- Left: CT. Right: PSMA PET, same axial level, [18F]PSMA-1007 tracer
- slice position z = -596 mm
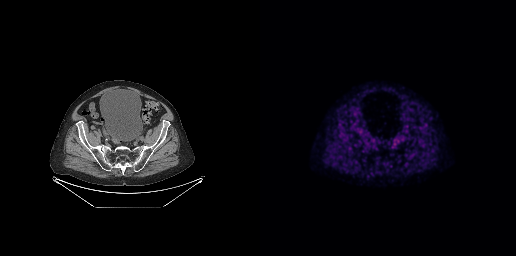
Findings: No tumor lesions annotated on this slice.